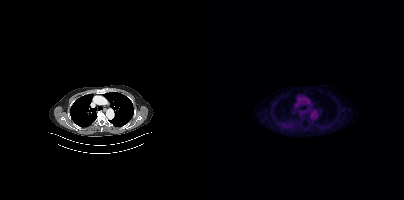
No tumor lesions annotated on this slice. Paired axial CT (left) and PSMA PET (right), 18F tracer. Slice 310 of 423. PET matrix 200×200, 4.1 mm in-plane voxel size.